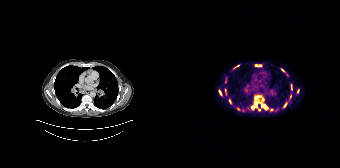
Coordinates are pixels of the whole 340×168 image, on the PET (right) panel. (showing 14 of 15 foci) PSMA-avid tumor lesion bounding boxes (x1, y1, x2, y2): x1=251 y1=95 x2=267 y2=109 / x1=218 y1=89 x2=222 y2=96 / x1=255 y1=65 x2=261 y2=66 / x1=225 y1=88 x2=226 y2=95 / x1=282 y1=103 x2=286 y2=108 / x1=269 y1=108 x2=273 y2=111 / x1=233 y1=65 x2=239 y2=68 / x1=289 y1=96 x2=291 y2=101 / x1=229 y1=99 x2=231 y2=103 / x1=291 y1=84 x2=292 y2=89. Small PSMA-avid foci (2 to 4 PET voxels across) near (center x, center y): (282, 70) / (262, 99) / (259, 109) / (238, 108).